- Paired axial CT (left) and PSMA PET (right), 18F-PSMA tracer
- acquired on Siemens Biograph mCT Flow 20
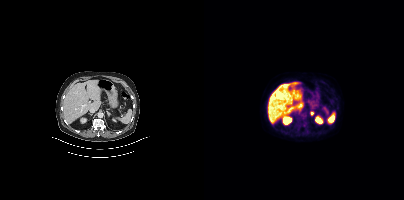
Findings: Coordinates are pixels of the whole 404×200 image, on the PET (right) panel. Small PSMA-avid focus (2 to 4 PET voxels across) near (center x, center y): (312, 113).